- Two-panel axial: CT | PSMA PET, 18F-PSMA tracer
- PET matrix 200×200, 4.1 mm in-plane voxel size
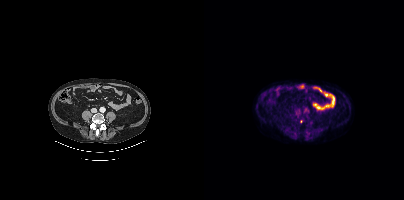
Findings: Only PSMA-avid lesion pieces thinner than 2 PET voxels on this slice (not listed).